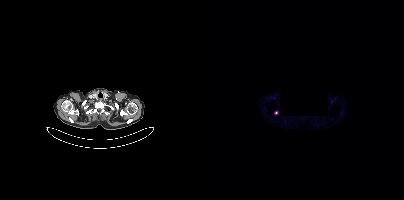
Coordinates are pixels of the whole 404×200 image, on the PET (right) panel. Small PSMA-avid focus (2 to 4 PET voxels across) near (center x, center y): (276, 112).
de-identification: privacy mask (black rectangle) | modality: PSMA PET/CT | tracer: 18F | view: axial | PET matrix: 200×200